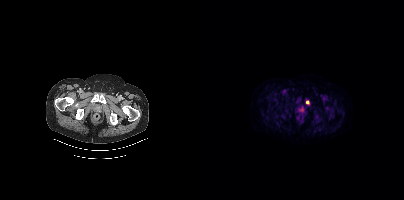
Coordinates are pixels of the whole 404×200 image, on the PET (right) panel. PSMA-avid tumor lesion bounding box (x0, y0)-(x1, y1): (306, 100)-(309, 104). Paired axial CT (left) and PSMA PET (right), 18F-PSMA tracer. PET matrix 200×200, 4.1 mm in-plane voxel size.